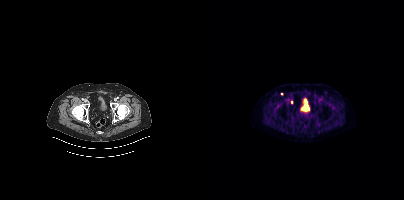
Findings: Coordinates are pixels of the whole 404×200 image, on the PET (right) panel. Small PSMA-avid focus (2 to 4 PET voxels across) near (center x, center y): (291, 101).
Technique: Left: CT. Right: PSMA PET, same axial level, [18F]PSMA-1007 tracer.